modality: PSMA PET/CT | tracer: 18F | view: axial | PET matrix: 200×200
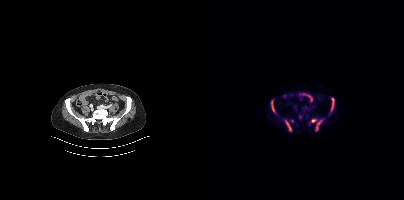
Coordinates are pixels of the whole 404×200 image, on the PET (right) panel. PSMA-avid tumor lesion bounding boxes (x0, y0)-(x1, y1): (285, 120)-(291, 131); (315, 120)-(322, 130); (331, 98)-(334, 111); (271, 100)-(274, 112); (311, 119)-(316, 122). Small PSMA-avid foci (2 to 4 PET voxels across) near (center x, center y): (300, 116); (292, 120).